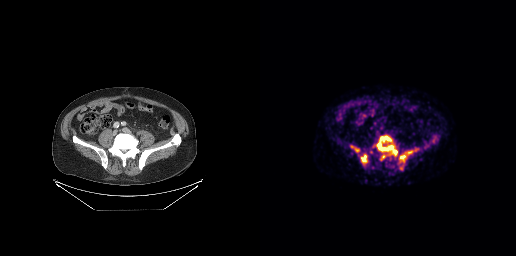
Coordinates are pixels of the whole 516×256 image, on the PET (right) panel. PSMA-avid tumor lesion bounding boxes (x0, y0)-(x1, y1): (377, 136)-(397, 155) | (361, 155)-(366, 162) | (399, 155)-(406, 161) | (407, 151)-(412, 154). Small PSMA-avid focus (2 to 4 PET voxels across) near (center x, center y): (357, 150).
modality: PSMA PET/CT | tracer: 68Ga-PSMA | view: axial